Paired axial CT (left) and PSMA PET (right), 18F-PSMA tracer.
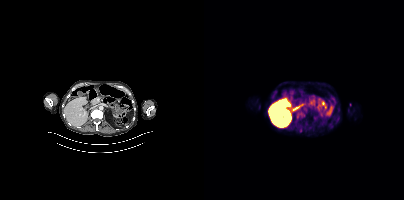
This slice has no annotated PSMA-avid lesion.